Left: CT. Right: PSMA PET, same axial level, 68Ga tracer. Acquired on Siemens Biograph 64-4R TruePoint. Slice position z = -1538 mm.
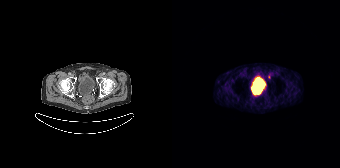
Only PSMA-avid lesion pieces thinner than 2 PET voxels on this slice (not listed).